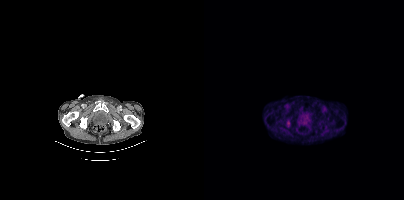
{"modality":"PSMA PET/CT","view":"axial","tracer":"18F","image_size":[404,200],"boxes_on":"pet_panel","coord_format":"x0,y0,x1,y1","lesion_bboxes":[[287,122,289,126]]}